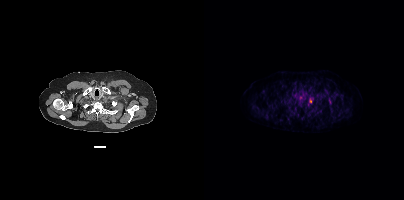
{"image_size":[404,200],"boxes_on":"pet_panel","coord_format":"x0,y0,x1,y1","partial":true,"lesion_bboxes":[],"small_foci_centers":[[331,100]],"modality":"PSMA PET/CT","view":"axial","tracer":"[18F]PSMA-1007"}